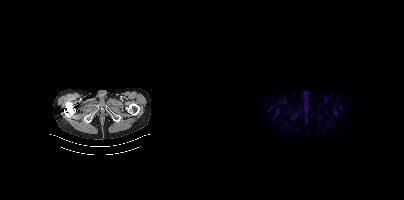
Technique: Paired axial CT (left) and PSMA PET (right), [18F]PSMA-1007 tracer. PET matrix 200×200, 4.1 mm in-plane voxel size.
Findings: No PSMA-avid tumor lesions on this slice.